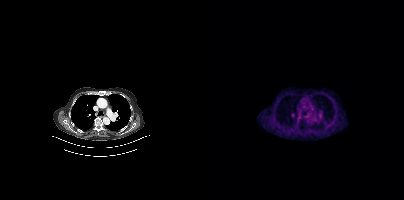
modality: PSMA PET/CT | tracer: [68Ga]Ga-PSMA-11 | view: axial
Negative for PSMA-avid disease on this slice.